modality: PSMA PET/CT | tracer: 18F | view: axial | PET matrix: 200×200
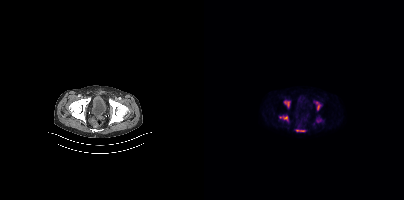
Coordinates are pixels of the whole 404×200 image, on the PET (right) panel. PSMA-avid tumor lesion bounding boxes (x1, y1, x2, y2): x1=284 y1=101 x2=289 y2=107; x1=316 y1=102 x2=320 y2=109; x1=283 y1=116 x2=287 y2=120; x1=296 y1=130 x2=304 y2=131; x1=316 y1=119 x2=321 y2=122. Small PSMA-avid focus (2 to 4 PET voxels across) near (center x, center y): (280, 117).